Left: CT. Right: PSMA PET, same axial level, [18F]PSMA-1007 tracer.
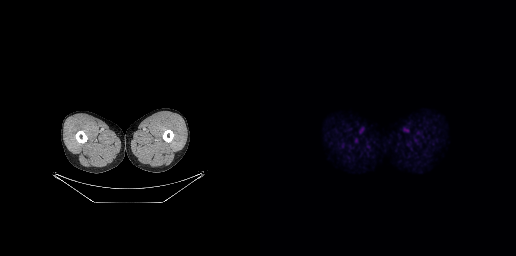
No PSMA-avid tumor lesions on this slice.